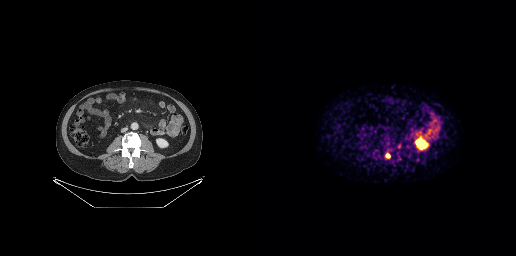
Two-panel axial: CT | PSMA PET, 68Ga tracer. Slice 112 of 263. PET matrix 256×256, 2.7 mm in-plane voxel size. Coordinates are pixels of the whole 516×256 image, on the PET (right) panel. Small PSMA-avid focus (2 to 4 PET voxels across) near (center x, center y): (387, 155).